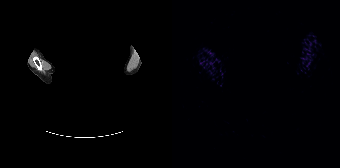
Findings: Negative for PSMA-avid disease on this slice.
Technique: Paired axial CT (left) and PSMA PET (right), [68Ga]Ga-PSMA-11 tracer. slice 193 of 195. PET matrix 168×168, 4.1 mm in-plane voxel size.
Note: Any black rectangle over the head is a privacy mask, not anatomy.